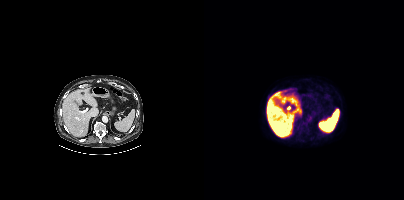
modality: PSMA PET/CT | tracer: 18F | view: axial
Coordinates are pixels of the whole 404×200 image, on the PET (right) panel. Small PSMA-avid focus (2 to 4 PET voxels across) near (center x, center y): (269, 97).